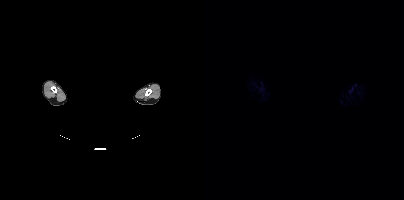
No PSMA-avid tumor lesions on this slice.
modality: PSMA PET/CT | tracer: 18F | view: axial | de-identification: rectangular block over head set to black